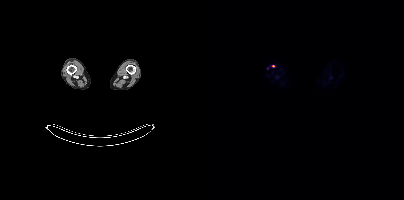
Coordinates are pixels of the whole 404×200 image, on the PET (right) panel. Small PSMA-avid focus (2 to 4 PET voxels across) near (center x, center y): (273, 65).